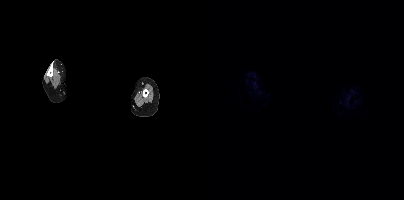
Any black rectangle over the head is a privacy mask, not anatomy.
Negative for PSMA-avid disease on this slice.